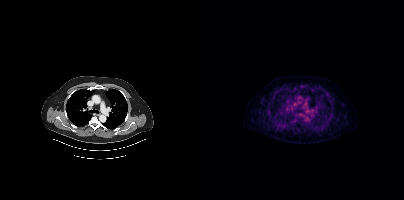
Findings: No tumor lesions annotated on this slice.
- Paired axial CT (left) and PSMA PET (right), [18F]PSMA-1007 tracer